Paired axial CT (left) and PSMA PET (right), [68Ga]Ga-PSMA-11 tracer. Slice 2 of 373. PET matrix 200×200, 4.1 mm in-plane voxel size.
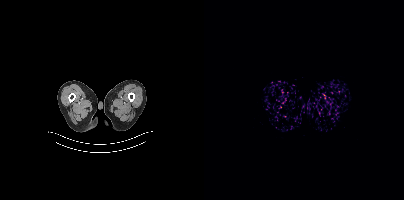
Negative for PSMA-avid disease on this slice.